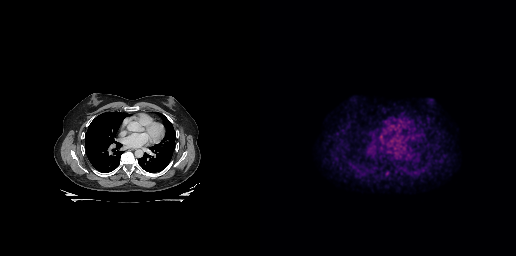
Paired axial CT (left) and PSMA PET (right), 18F-PSMA tracer. No PSMA-avid tumor lesions on this slice.